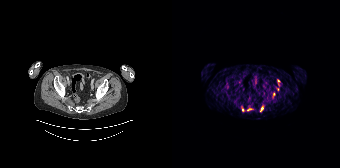
Coordinates are pixels of the whole 340×168 image, on the PET (right) panel. PSMA-avid tumor lesion bounding boxes (partial; 3 more foci not listed):
| # | x0 | y0 | x1 | y1 |
|---|---|---|---|---|
| 1 | 247 | 109 | 251 | 110 |
Small PSMA-avid foci (2 to 4 PET voxels across) near (center x, center y): (242, 110); (278, 80).
Left: CT. Right: PSMA PET, same axial level, [68Ga]Ga-PSMA-11 tracer. Acquired on Siemens Biograph 64-4R TruePoint. Slice 68 of 195. PET matrix 168×168, 4.1 mm in-plane voxel size.